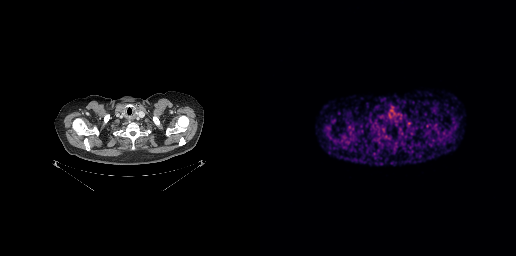
This slice has no annotated PSMA-avid lesion. Paired axial CT (left) and PSMA PET (right), 68Ga tracer. Slice position z = -370 mm. PET matrix 256×256, 2.7 mm in-plane voxel size.